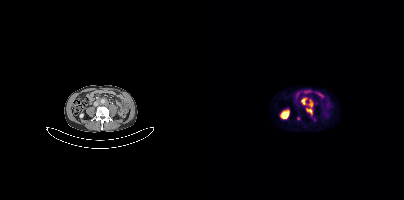
{"image_size":[404,200],"boxes_on":"pet_panel","coord_format":"x0,y0,x1,y1","partial":true,"lesion_bboxes":[[306,101,313,114],[301,98,307,104]],"small_foci_centers":[[298,118],[315,119]],"modality":"PSMA PET/CT","view":"axial","tracer":"68Ga"}